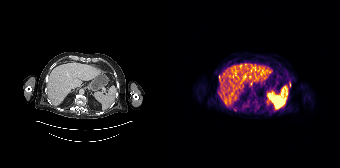
Findings: Only PSMA-avid lesion pieces thinner than 2 PET voxels on this slice (not listed).
Technique: Left: CT. Right: PSMA PET, same axial level, [68Ga]Ga-PSMA-11 tracer. acquired on Siemens Biograph 64-4R TruePoint.